Left: CT. Right: PSMA PET, same axial level, [18F]PSMA-1007 tracer. Slice 338 of 963. PET matrix 200×200, 4.1 mm in-plane voxel size.
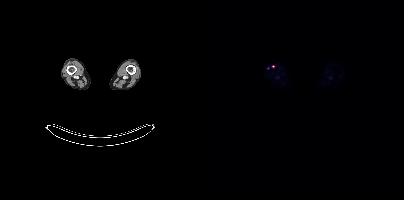
Coordinates are pixels of the whole 404×200 image, on the PET (right) panel. (showing 1 of 2 foci) Small PSMA-avid focus (2 to 4 PET voxels across) near (center x, center y): (273, 66).